- Left: CT. Right: PSMA PET, same axial level, 68Ga tracer
- slice position z = -390 mm
- PET matrix 168×168, 4.1 mm in-plane voxel size
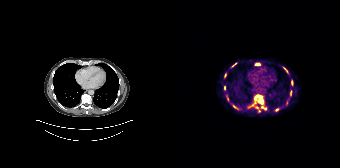
Findings: Coordinates are pixels of the whole 340×168 image, on the PET (right) panel. (showing 11 of 19 foci) PSMA-avid tumor lesion bounding boxes (x0,y0,x1,y1): [255,95,263,104], [283,67,288,73], [255,63,259,65], [290,91,291,95]. Small PSMA-avid foci (2 to 4 PET voxels across) near (center x, center y): (224, 88), (276, 110), (234, 106), (262, 107), (232, 65), (256, 107), (235, 63).